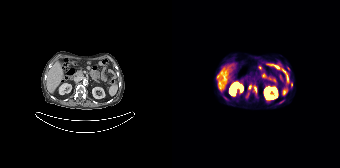
{"modality":"PSMA PET/CT","view":"axial","tracer":"68Ga","image_size":[340,168],"boxes_on":"pet_panel","coord_format":"x0,y0,x1,y1","partial":true,"lesion_bboxes":[[253,85,256,93],[248,85,251,89],[279,100,284,103],[291,82,292,86]],"small_foci_centers":[[288,68]]}